- Paired axial CT (left) and PSMA PET (right), [18F]PSMA-1007 tracer
- slice 69 of 263
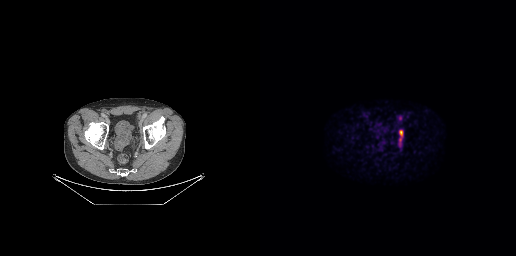
Findings: Coordinates are pixels of the whole 516×256 image, on the PET (right) panel. PSMA-avid tumor lesion bounding box (x0,y0,x1,y1): [399,130,402,141].